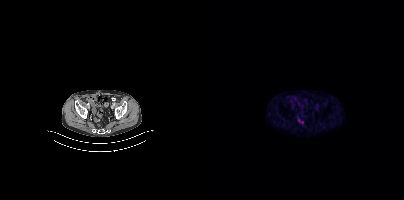
{"modality":"PSMA PET/CT","view":"axial","tracer":"18F-PSMA","image_size":[404,200],"boxes_on":"pet_panel","coord_format":"x0,y0,x1,y1","psma_avid_lesions":false}